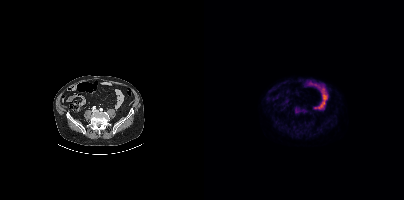
Only PSMA-avid lesion pieces thinner than 2 PET voxels on this slice (not listed). Left: CT. Right: PSMA PET, same axial level, 18F-PSMA tracer. Acquired on Siemens Biograph mCT Flow 20. Slice position z = -854 mm.